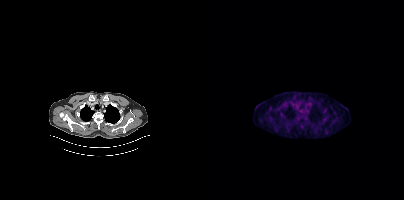
- Two-panel axial: CT | PSMA PET, [18F]PSMA-1007 tracer
- PET matrix 200×200, 4.1 mm in-plane voxel size
Findings: Negative for PSMA-avid disease on this slice.